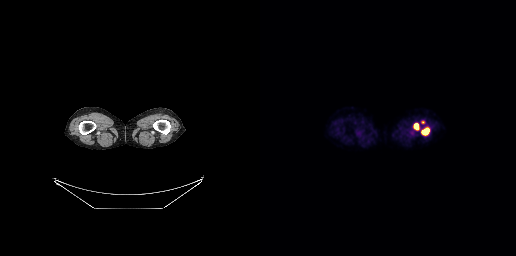
Findings: Coordinates are pixels of the whole 516×256 image, on the PET (right) panel. (showing 2 of 3 foci) PSMA-avid tumor lesion bounding boxes (x0, y0)-(x1, y1): (421, 127)-(429, 135); (413, 123)-(419, 129).
Technique: Paired axial CT (left) and PSMA PET (right), 18F-PSMA tracer. slice position z = -1291 mm.